- Paired axial CT (left) and PSMA PET (right), 68Ga tracer
- acquired on GE Discovery 690
- PET matrix 256×256, 2.7 mm in-plane voxel size
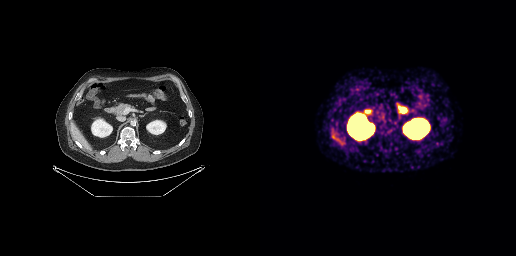
Findings: No PSMA-avid tumor lesions on this slice.